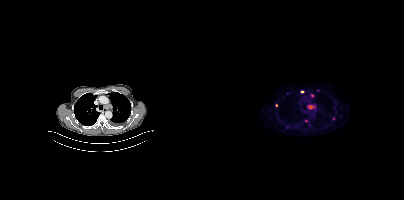
- Two-panel axial: CT | PSMA PET, 18F-PSMA tracer
- slice 295 of 405
- PET matrix 200×200, 4.1 mm in-plane voxel size
Findings: Coordinates are pixels of the whole 404×200 image, on the PET (right) panel. (showing 4 of 8 foci) PSMA-avid tumor lesion bounding box (x0,y0,x1,y1): [307,104,315,109]. Small PSMA-avid foci (2 to 4 PET voxels across) near (center x, center y): (312, 95) (302, 91) (276, 105).